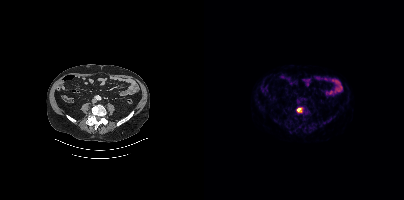
{"modality":"PSMA PET/CT","view":"axial","tracer":"18F-PSMA","image_size":[404,200],"boxes_on":"pet_panel","coord_format":"x0,y0,x1,y1","lesion_bboxes":[[296,107,302,112]]}